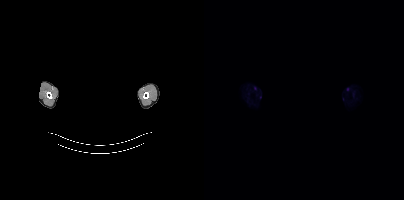
Negative for PSMA-avid disease on this slice.
The face region was removed for patient privacy by blanking a rectangle over the head.